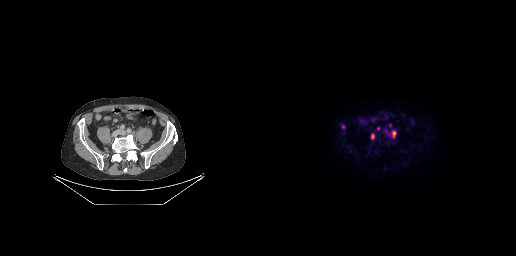
{"modality":"PSMA PET/CT","view":"axial","tracer":"18F","image_size":[516,256],"boxes_on":"pet_panel","coord_format":"x0,y0,x1,y1","lesion_bboxes":[[391,130,396,138],[371,133,374,139]],"small_foci_centers":[[343,126],[378,128],[390,125]]}